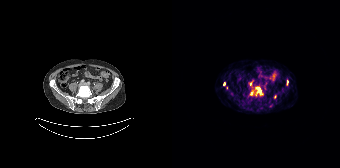
Left: CT. Right: PSMA PET, same axial level, 68Ga-PSMA tracer. Acquired on Siemens Biograph 64-4R TruePoint. Slice 50 of 165. PET matrix 168×168, 4.1 mm in-plane voxel size. Coordinates are pixels of the whole 340×168 image, on the PET (right) panel. (showing 6 of 7 foci) PSMA-avid tumor lesion bounding box (x0,y0,x1,y1): [256,87,262,95]. Small PSMA-avid foci (2 to 4 PET voxels across) near (center x, center y): (275, 96); (251, 93); (287, 82); (250, 85); (224, 84).